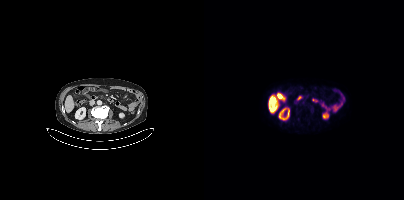
{"image_size":[404,200],"boxes_on":"pet_panel","coord_format":"x0,y0,x1,y1","psma_avid_lesions":false,"modality":"PSMA PET/CT","view":"axial","tracer":"[18F]PSMA-1007"}